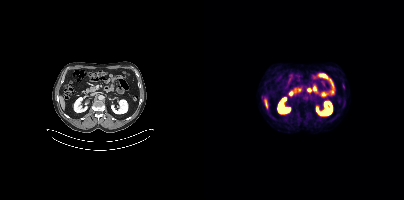
Negative for PSMA-avid disease on this slice.